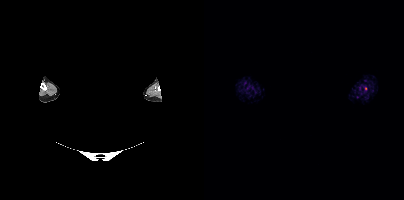
Findings: No tumor lesions annotated on this slice.
Technique: Left: CT. Right: PSMA PET, same axial level, 18F tracer. PET matrix 200×200, 4.1 mm in-plane voxel size.
Note: The face region was removed for patient privacy by blanking a rectangle over the head.